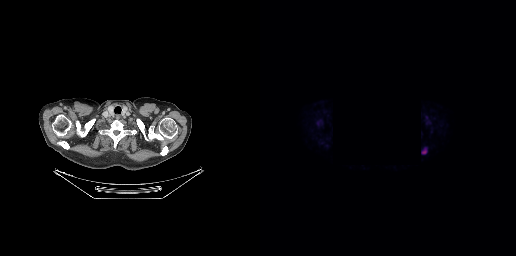
Coordinates are pixels of the whole 516×256 image, on the PET (right) panel. PSMA-avid tumor lesion bounding box (x0, y0)-(x1, y1): (421, 147)-(427, 154). A rectangular region was set to black for de-identification. Paired axial CT (left) and PSMA PET (right), 18F tracer. Acquired on GE Discovery 690. Slice position z = -144 mm. PET matrix 256×256, 2.7 mm in-plane voxel size.